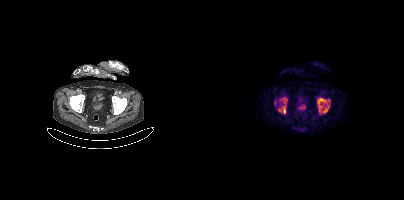
Paired axial CT (left) and PSMA PET (right), [18F]PSMA-1007 tracer. Acquired on Siemens Biograph mCT Flow 20. PET matrix 200×200, 4.1 mm in-plane voxel size. Coordinates are pixels of the whole 404×200 image, on the PET (right) panel. (showing 4 of 6 foci) PSMA-avid tumor lesion bounding boxes (x1, y1, x2, y2): x1=278 y1=97 x2=287 y2=113 / x1=317 y1=98 x2=326 y2=111 / x1=323 y1=104 x2=329 y2=112 / x1=274 y1=100 x2=276 y2=105.